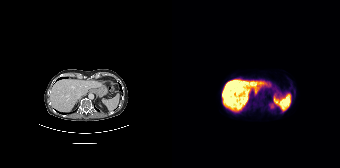
Negative for PSMA-avid disease on this slice. Left: CT. Right: PSMA PET, same axial level, 18F-PSMA tracer. Slice position z = -908 mm.